Paired axial CT (left) and PSMA PET (right), 18F-PSMA tracer. Acquired on Siemens Biograph mCT Flow 20. PET matrix 200×200, 4.1 mm in-plane voxel size.
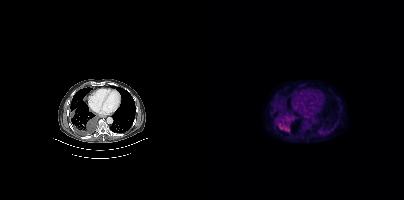
Coordinates are pixels of the whole 404×200 image, on the PET (right) panel. PSMA-avid tumor lesion bounding boxes:
| # | x0 | y0 | x1 | y1 |
|---|---|---|---|---|
| 1 | 276 | 120 | 289 | 132 |
Small PSMA-avid focus (2 to 4 PET voxels across) near (center x, center y): (291, 118).